- Paired axial CT (left) and PSMA PET (right), [18F]PSMA-1007 tracer
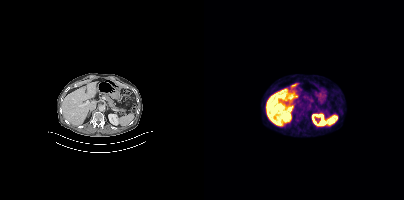
Findings: No tumor lesions annotated on this slice.